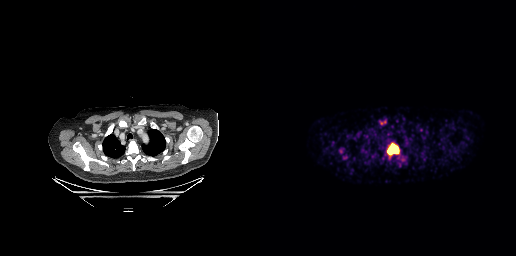
Findings: Coordinates are pixels of the whole 516×256 image, on the PET (right) panel. PSMA-avid tumor lesion bounding box (x0, y0)-(x1, y1): (387, 143)-(399, 154).
Technique: Two-panel axial: CT | PSMA PET, [68Ga]Ga-PSMA-11 tracer. PET matrix 256×256, 2.7 mm in-plane voxel size.